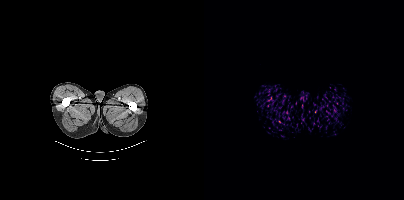
No tumor lesions annotated on this slice.